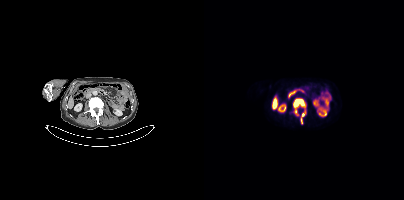
Coordinates are pixels of the whole 404×200 image, on the PET (right) panel. PSMA-avid tumor lesion bounding box (x0,y0,x1,y1): [293,98,305,123].